Technique: Left: CT. Right: PSMA PET, same axial level, 18F-PSMA tracer. acquired on Siemens Biograph mCT Flow 20. PET matrix 200×200, 4.1 mm in-plane voxel size.
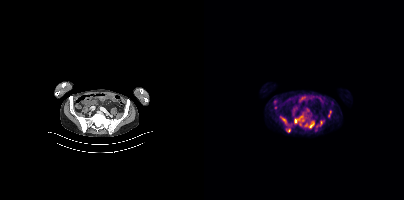
Findings: Coordinates are pixels of the whole 404×200 image, on the PET (right) panel. (showing 6 of 8 foci) PSMA-avid tumor lesion bounding boxes (x0, y0)-(x1, y1): (294, 117)-(304, 125) / (304, 121)-(314, 128) / (284, 122)-(289, 129) / (320, 121)-(322, 125). Small PSMA-avid foci (2 to 4 PET voxels across) near (center x, center y): (330, 112) / (328, 115).